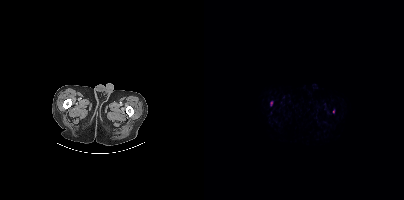
Technique: Two-panel axial: CT | PSMA PET, [18F]PSMA-1007 tracer. acquired on Siemens Biograph mCT Flow 20. slice position z = -1747 mm. PET matrix 200×200, 4.1 mm in-plane voxel size.
Findings: Coordinates are pixels of the whole 404×200 image, on the PET (right) panel. PSMA-avid tumor lesion bounding box (x0,y0,x1,y1): [270,101,272,105]. Small PSMA-avid focus (2 to 4 PET voxels across) near (center x, center y): (333, 111).